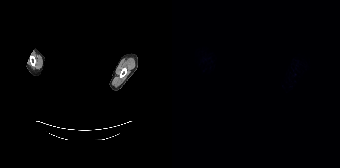
- the head region is masked for de-identification
- Paired axial CT (left) and PSMA PET (right), 18F tracer
Findings: This slice has no annotated PSMA-avid lesion.